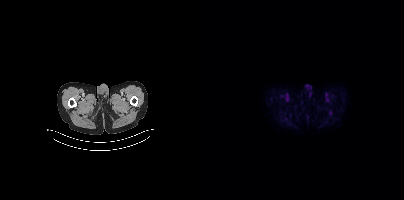
No tumor lesions annotated on this slice.